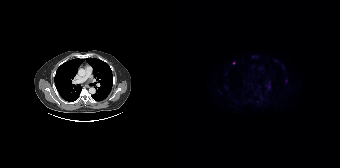
Findings: Only PSMA-avid lesion pieces thinner than 2 PET voxels on this slice (not listed).
- Paired axial CT (left) and PSMA PET (right), 18F-PSMA tracer
- acquired on Siemens Biograph 64-4R TruePoint